Technique: Left: CT. Right: PSMA PET, same axial level, 18F-PSMA tracer. slice 54 of 454.
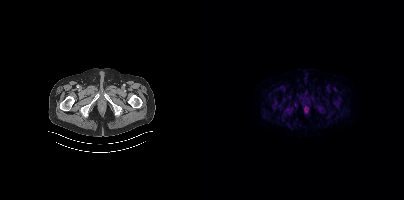
Findings: No tumor lesions annotated on this slice.